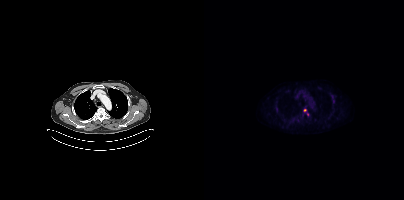
{"image_size":[404,200],"boxes_on":"pet_panel","coord_format":"x0,y0,x1,y1","partial":true,"lesion_bboxes":[],"small_foci_centers":[[332,96],[298,120],[307,113]],"modality":"PSMA PET/CT","view":"axial","tracer":"18F"}